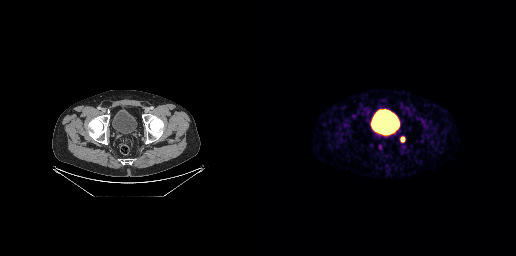
Findings: Coordinates are pixels of the whole 516×256 image, on the PET (right) panel. PSMA-avid tumor lesion bounding boxes (x0, y0)-(x1, y1): (401, 137)-(404, 141) | (379, 145)-(381, 149).
- Two-panel axial: CT | PSMA PET, [68Ga]Ga-PSMA-11 tracer
- acquired on GE Discovery 690
- slice position z = -857 mm